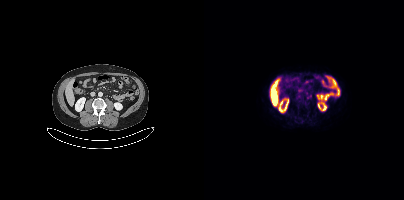
- Paired axial CT (left) and PSMA PET (right), [18F]PSMA-1007 tracer
- slice 191 of 433
- PET matrix 200×200, 4.1 mm in-plane voxel size
Findings: Coordinates are pixels of the whole 404×200 image, on the PET (right) panel. (showing 2 of 4 foci) Small PSMA-avid foci (2 to 4 PET voxels across) near (center x, center y): (306, 92) / (299, 96).